- Paired axial CT (left) and PSMA PET (right), 68Ga-PSMA tracer
- PET matrix 256×256, 2.7 mm in-plane voxel size
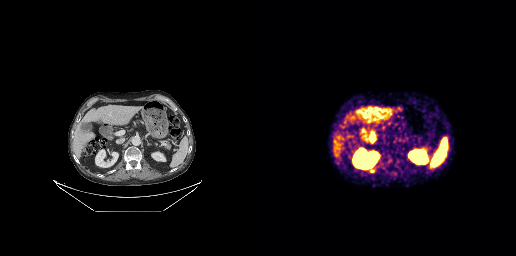
Findings: Coordinates are pixels of the whole 516×256 image, on the PET (right) panel. PSMA-avid tumor lesion bounding box (x0,y0,x1,y1): [370,167,374,172]. Small PSMA-avid focus (2 to 4 PET voxels across) near (center x, center y): (395, 173).